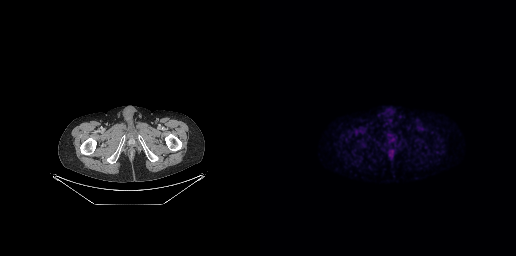
No PSMA-avid tumor lesions on this slice.